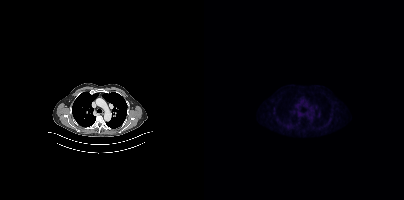
Technique: Two-panel axial: CT | PSMA PET, 18F tracer. slice 305 of 411.
Findings: Only PSMA-avid lesion pieces thinner than 2 PET voxels on this slice (not listed).